modality: PSMA PET/CT | tracer: 18F-PSMA | view: axial
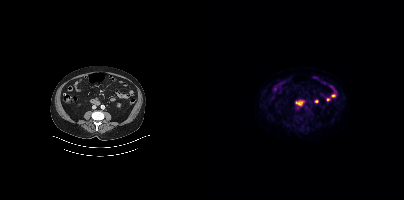
Negative for PSMA-avid disease on this slice.